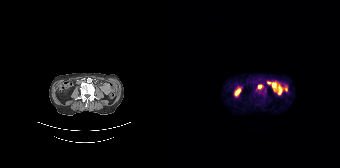
Technique: Two-panel axial: CT | PSMA PET, 68Ga-PSMA tracer. PET matrix 168×168, 4.1 mm in-plane voxel size.
Findings: Coordinates are pixels of the whole 340×168 image, on the PET (right) panel. Small PSMA-avid focus (2 to 4 PET voxels across) near (center x, center y): (259, 86).